Paired axial CT (left) and PSMA PET (right), 18F tracer. Slice 76 of 423. PET matrix 200×200, 4.1 mm in-plane voxel size.
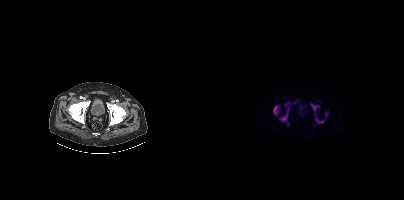
Coordinates are pixels of the whole 404×200 image, on the PET (right) panel. PSMA-avid tumor lesion bounding boxes (partial; 2 more foci not listed):
| # | x0 | y0 | x1 | y1 |
|---|---|---|---|---|
| 1 | 273 | 105 | 279 | 115 |
| 2 | 312 | 104 | 319 | 111 |
| 3 | 280 | 114 | 287 | 121 |
| 4 | 315 | 117 | 323 | 123 |
| 5 | 325 | 112 | 328 | 116 |
| 6 | 287 | 108 | 288 | 112 |
Small PSMA-avid focus (2 to 4 PET voxels across) near (center x, center y): (294, 102).